Two-panel axial: CT | PSMA PET, 18F tracer. PET matrix 200×200, 4.1 mm in-plane voxel size.
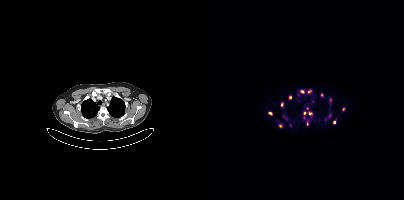
Coordinates are pixels of the whole 404×200 image, on the PET (right) panel. PSMA-avid tumor lesion bounding boxes (partial; 3 more foci not listed):
| # | x0 | y0 | x1 | y1 |
|---|---|---|---|---|
| 1 | 328 | 113 | 331 | 118 |
| 2 | 342 | 107 | 345 | 111 |
Small PSMA-avid foci (2 to 4 PET voxels across) near (center x, center y): (302, 91); (309, 91); (280, 125); (290, 97); (310, 113); (330, 101); (334, 122); (270, 113); (304, 113); (307, 123); (281, 104); (290, 125); (321, 94).